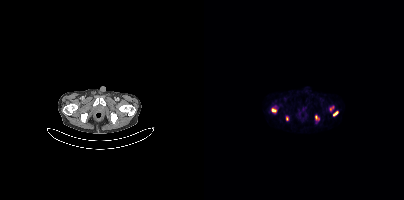
Coordinates are pixels of the whole 404×200 image, on the PET (right) panel. PSMA-avid tumor lesion bounding boxes (x0,y0,x1,y1): [271,108,275,112], [333,111,338,115], [315,115,318,119]. Small PSMA-avid foci (2 to 4 PET voxels across) near (center x, center y): (287, 118), (330, 109).